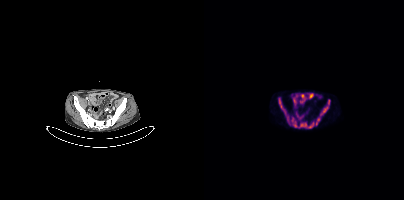
Coordinates are pixels of the whole 404×200 image, on the PET (right) panel. PSMA-avid tumor lesion bounding boxes (x1, y1, x2, y2): x1=291 y1=117 x2=314 y2=128 / x1=278 y1=98 x2=290 y2=124 / x1=321 y1=99 x2=330 y2=114 / x1=316 y1=118 x2=319 y2=125. Left: CT. Right: PSMA PET, same axial level, 18F-PSMA tracer. Slice position z = -922 mm. PET matrix 200×200, 4.1 mm in-plane voxel size.